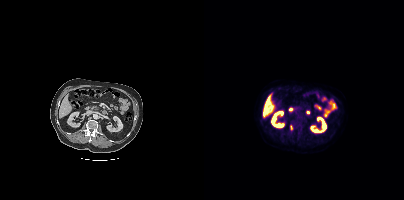
{"modality":"PSMA PET/CT","view":"axial","tracer":"18F-PSMA","image_size":[404,200],"boxes_on":"pet_panel","coord_format":"x0,y0,x1,y1","lesion_bboxes":[[290,125,292,129]]}